Technique: Two-panel axial: CT | PSMA PET, 18F-PSMA tracer. acquired on Siemens Biograph mCT Flow 20. slice position z = -958 mm. PET matrix 200×200, 4.1 mm in-plane voxel size.
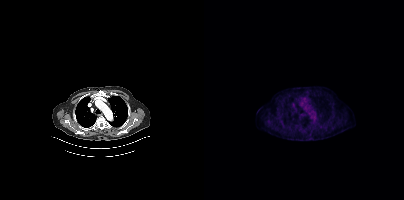
Findings: No PSMA-avid tumor lesions on this slice.